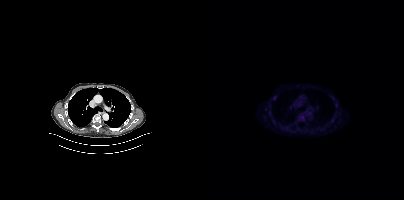
Coordinates are pixels of the whole 404×200 image, on the PET (right) panel. Small PSMA-avid focus (2 to 4 PET voxels across) near (center x, center y): (274, 98). Paired axial CT (left) and PSMA PET (right), [18F]PSMA-1007 tracer.